Two-panel axial: CT | PSMA PET, 18F tracer. Slice 52 of 466. PET matrix 200×200, 4.1 mm in-plane voxel size.
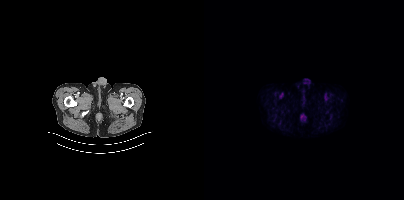
No PSMA-avid tumor lesions on this slice.